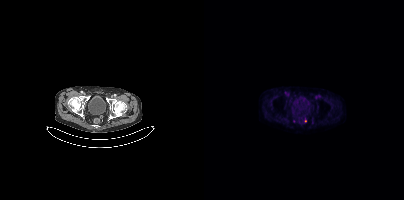
{"modality":"PSMA PET/CT","view":"axial","tracer":"18F","image_size":[404,200],"boxes_on":"pet_panel","coord_format":"x0,y0,x1,y1","partial":true,"lesion_bboxes":[],"small_foci_centers":[[305,120]]}